- Left: CT. Right: PSMA PET, same axial level, 18F tracer
- slice position z = -1160 mm
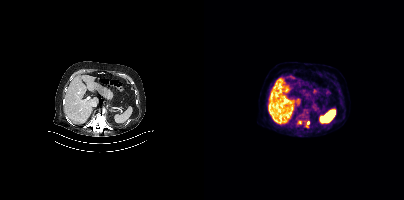
Findings: Coordinates are pixels of the whole 404×200 image, on the PET (right) panel. PSMA-avid tumor lesion bounding box (x0,y0,x1,y1): [305,121,309,127]. Small PSMA-avid focus (2 to 4 PET voxels across) near (center x, center y): (299, 122).